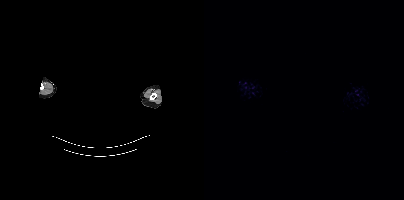
Technique: Paired axial CT (left) and PSMA PET (right), [18F]PSMA-1007 tracer. PET matrix 200×200, 4.1 mm in-plane voxel size.
Note: Privacy masking over the head, with the pixels inside a rectangle set to black.
Findings: No PSMA-avid tumor lesions on this slice.